modality: PSMA PET/CT | tracer: 18F-PSMA | view: axial
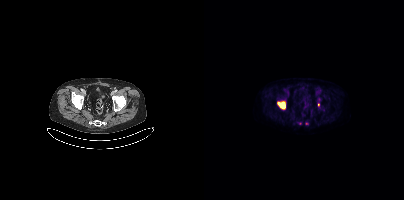
Coordinates are pixels of the whole 404×200 image, on the PET (right) panel. (showing 3 of 4 foci) PSMA-avid tumor lesion bounding box (x0, y0)-(x1, y1): (277, 101)-(285, 109). Small PSMA-avid foci (2 to 4 PET voxels across) near (center x, center y): (318, 104) / (306, 123).